modality: PSMA PET/CT | tracer: 18F-PSMA | view: axial
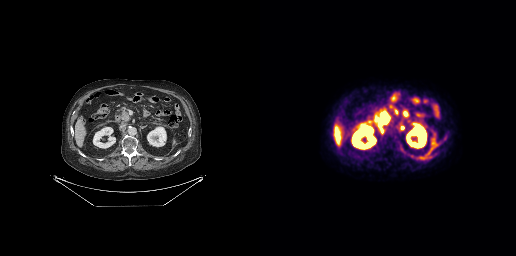
No PSMA-avid tumor lesions on this slice.